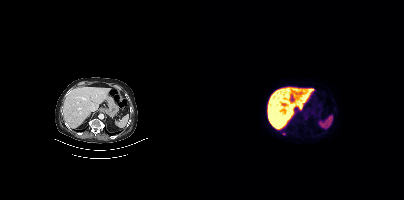
modality: PSMA PET/CT | tracer: 18F | view: axial | PET matrix: 200×200
Coordinates are pixels of the whole 404×200 image, on the PET (right) panel. Small PSMA-avid focus (2 to 4 PET voxels across) near (center x, center y): (283, 133).